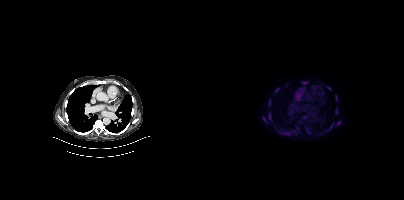
Findings: Coordinates are pixels of the whole 404×200 image, on the PET (right) panel. (showing 10 of 13 foci) PSMA-avid tumor lesion bounding boxes (x1, y1, x2, y2): x1=268 y1=99 x2=271 y2=106 / x1=268 y1=113 x2=271 y2=119 / x1=263 y1=117 x2=266 y2=122 / x1=302 y1=82 x2=307 y2=83 / x1=275 y1=88 x2=279 y2=92 / x1=335 y1=96 x2=337 y2=100. Small PSMA-avid foci (2 to 4 PET voxels across) near (center x, center y): (336, 111) / (329, 88) / (339, 121) / (297, 128).
- Paired axial CT (left) and PSMA PET (right), 18F-PSMA tracer
- slice position z = -422 mm